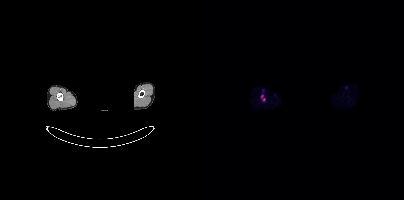
Technique: Left: CT. Right: PSMA PET, same axial level, 18F-PSMA tracer. slice position z = -890 mm. PET matrix 200×200, 4.1 mm in-plane voxel size.
Note: The head region is masked for de-identification.
Findings: Coordinates are pixels of the whole 404×200 image, on the PET (right) panel. (showing 1 of 2 foci) PSMA-avid tumor lesion bounding box (x0,y0,x1,y1): [261,94,265,101].